Technique: Two-panel axial: CT | PSMA PET, [18F]PSMA-1007 tracer. PET matrix 200×200, 4.1 mm in-plane voxel size.
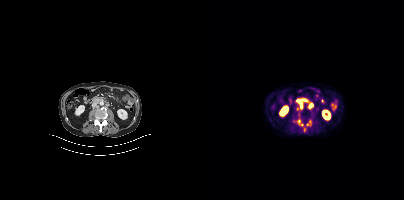
Findings: Coordinates are pixels of the whole 404×200 image, on the PET (right) panel. (showing 6 of 7 foci) PSMA-avid tumor lesion bounding boxes (x1, y1, x2, y2): x1=297 y1=99 x2=302 y2=108; x1=303 y1=99 x2=307 y2=101. Small PSMA-avid foci (2 to 4 PET voxels across) near (center x, center y): (310, 105); (299, 121); (301, 124); (307, 124).